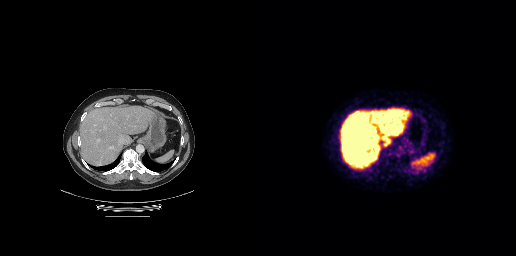
Negative for PSMA-avid disease on this slice.